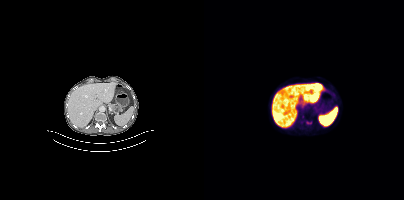
Technique: Left: CT. Right: PSMA PET, same axial level, [18F]PSMA-1007 tracer. PET matrix 200×200, 4.1 mm in-plane voxel size.
Findings: Coordinates are pixels of the whole 404×200 image, on the PET (right) panel. (showing 1 of 2 foci) Small PSMA-avid focus (2 to 4 PET voxels across) near (center x, center y): (307, 122).